modality: PSMA PET/CT | tracer: 18F-PSMA | view: axial | PET matrix: 200×200
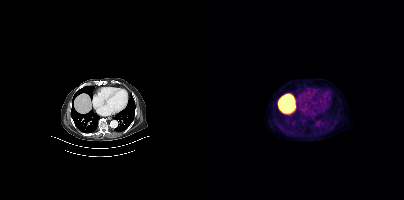
No tumor lesions annotated on this slice.